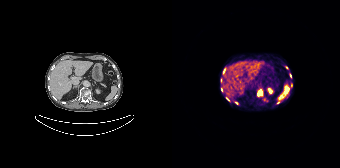
Technique: Paired axial CT (left) and PSMA PET (right), 68Ga-PSMA tracer.
Findings: Coordinates are pixels of the whole 340×168 image, on the PET (right) panel. (showing 10 of 11 foci) PSMA-avid tumor lesion bounding boxes (x1, y1, x2, y2): x1=257 y1=90 x2=262 y2=95 / x1=226 y1=97 x2=229 y2=101 / x1=221 y1=78 x2=222 y2=82. Small PSMA-avid foci (2 to 4 PET voxels across) near (center x, center y): (291, 85) / (278, 101) / (221, 89) / (290, 75) / (236, 103) / (286, 67) / (285, 95).